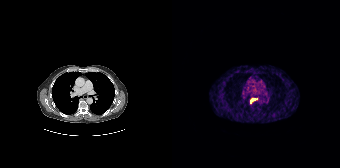
modality: PSMA PET/CT | tracer: [68Ga]Ga-PSMA-11 | view: axial
Coordinates are pixels of the whole 340×168 image, on the PET (right) panel. PSMA-avid tumor lesion bounding box (x0, y0)-(x1, y1): (251, 98)-(256, 102).